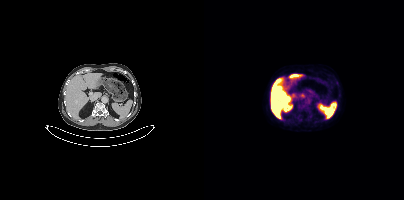
{"modality":"PSMA PET/CT","view":"axial","tracer":"18F","image_size":[404,200],"boxes_on":"pet_panel","coord_format":"x0,y0,x1,y1","psma_avid_lesions":false}